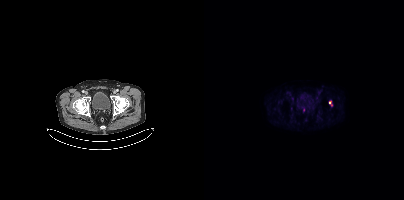
{"modality":"PSMA PET/CT","view":"axial","tracer":"18F","image_size":[404,200],"boxes_on":"pet_panel","coord_format":"x0,y0,x1,y1","partial":true,"lesion_bboxes":[],"small_foci_centers":[[303,109]]}